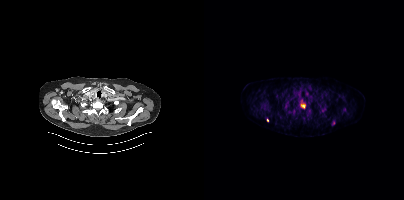
{"modality":"PSMA PET/CT","view":"axial","tracer":"18F","image_size":[404,200],"boxes_on":"pet_panel","coord_format":"x0,y0,x1,y1","lesion_bboxes":[[284,103,289,109],[320,107,326,113],[342,107,346,113],[301,103,305,109],[260,103,264,108],[308,86,311,90]],"small_foci_centers":[[293,109],[302,100],[267,120],[306,110]]}